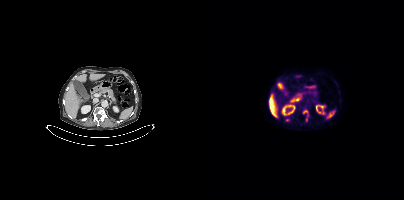
{"image_size":[404,200],"boxes_on":"pet_panel","coord_format":"x0,y0,x1,y1","lesion_bboxes":[[305,114,309,121],[285,118,289,121],[303,110,307,113]],"modality":"PSMA PET/CT","view":"axial","tracer":"18F"}